Technique: Two-panel axial: CT | PSMA PET, [18F]PSMA-1007 tracer. slice position z = -1064 mm.
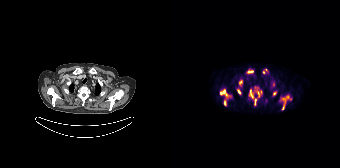
Findings: Coordinates are pixels of the whole 340×168 image, on the PET (right) panel. PSMA-avid tumor lesion bounding boxes (x0, y0)-(x1, y1): (249, 86)-(262, 105) / (280, 95)-(291, 110) / (220, 89)-(230, 98) / (246, 69)-(253, 73) / (237, 89)-(241, 94) / (224, 100)-(226, 105) / (273, 91)-(276, 95). Small PSMA-avid foci (2 to 4 PET voxels across) near (center x, center y): (263, 72) / (241, 80) / (240, 84) / (273, 85) / (266, 69).